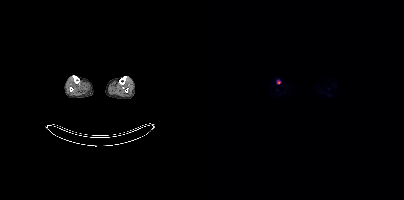
Two-panel axial: CT | PSMA PET, 18F-PSMA tracer. PET matrix 200×200, 4.1 mm in-plane voxel size. Coordinates are pixels of the whole 404×200 image, on the PET (right) panel. Small PSMA-avid focus (2 to 4 PET voxels across) near (center x, center y): (278, 81).